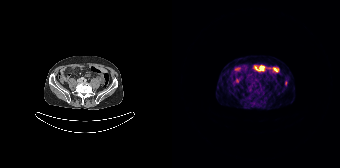
Two-panel axial: CT | PSMA PET, [68Ga]Ga-PSMA-11 tracer. Acquired on Siemens Biograph 64-4R TruePoint. Slice position z = -1189 mm. Coordinates are pixels of the whole 340×168 image, on the PET (right) panel. Small PSMA-avid focus (2 to 4 PET voxels across) near (center x, center y): (286, 82).